Paired axial CT (left) and PSMA PET (right), 68Ga tracer. PET matrix 168×168, 4.1 mm in-plane voxel size.
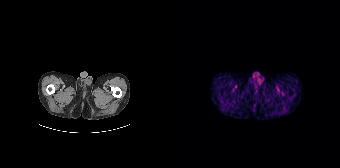
Negative for PSMA-avid disease on this slice.